modality: PSMA PET/CT | tracer: [18F]PSMA-1007 | view: axial
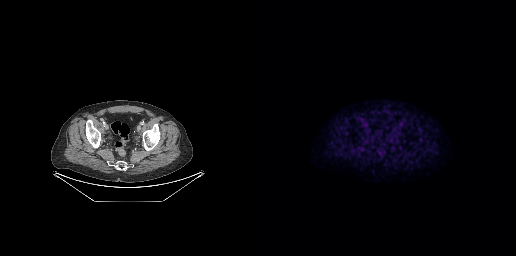
No tumor lesions annotated on this slice.